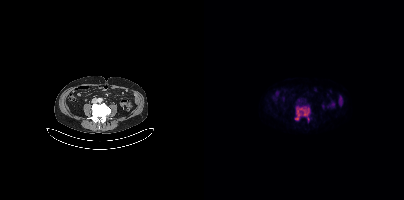
Findings: Coordinates are pixels of the whole 404×200 image, on the PET (right) panel. PSMA-avid tumor lesion bounding box (x0,y0,x1,y1): [295,106,310,121].
- Paired axial CT (left) and PSMA PET (right), 18F tracer